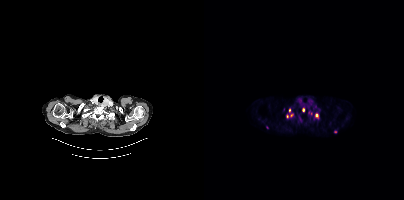
{"modality":"PSMA PET/CT","view":"axial","tracer":"[68Ga]Ga-PSMA-11","image_size":[404,200],"boxes_on":"pet_panel","coord_format":"x0,y0,x1,y1","partial":true,"lesion_bboxes":[[290,113,293,117]],"small_foci_centers":[[303,109],[289,110],[316,115],[267,127],[287,116],[299,121]]}